Left: CT. Right: PSMA PET, same axial level, 18F-PSMA tracer. Slice 131 of 427. PET matrix 200×200, 4.1 mm in-plane voxel size.
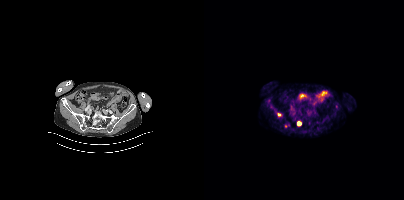
Coordinates are pixels of the whole 404×200 image, on the PET (right) panel. PSMA-avid tumor lesion bounding box (x0,y0,x1,y1): [297,121,301,126]. Small PSMA-avid foci (2 to 4 PET voxels across) near (center x, center y): (279, 114), (285, 126).